Technique: Two-panel axial: CT | PSMA PET, 18F-PSMA tracer. acquired on Siemens Biograph mCT Flow 20.
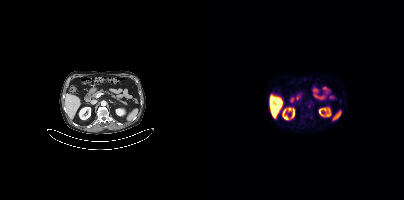
Findings: Coordinates are pixels of the whole 404×200 image, on the PET (right) panel. Small PSMA-avid focus (2 to 4 PET voxels across) near (center x, center y): (309, 105).